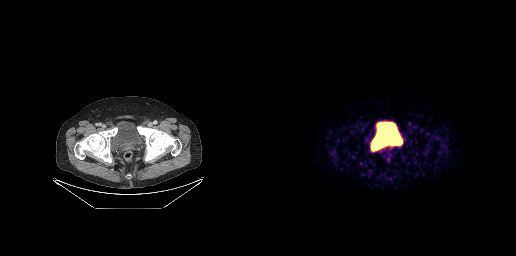
Negative for PSMA-avid disease on this slice.